Paired axial CT (left) and PSMA PET (right), [18F]PSMA-1007 tracer. De-identified by setting a box covering the face to black before release.
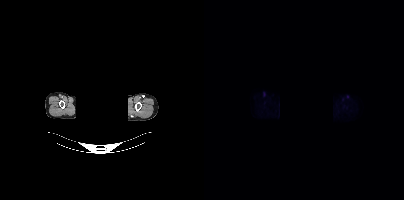
Negative for PSMA-avid disease on this slice.